modality: PSMA PET/CT | tracer: [18F]PSMA-1007 | view: axial
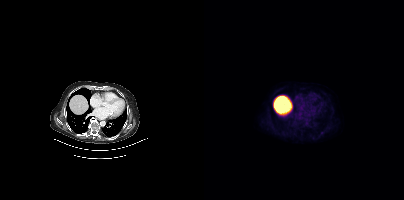
No PSMA-avid tumor lesions on this slice.